- Two-panel axial: CT | PSMA PET, 18F-PSMA tracer
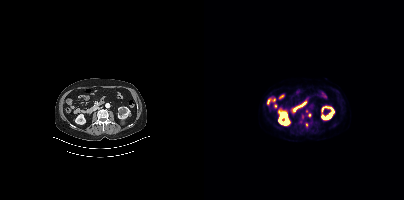
Findings: Coordinates are pixels of the whole 404×200 image, on the PET (right) panel. (showing 4 of 5 foci) Small PSMA-avid foci (2 to 4 PET voxels across) near (center x, center y): (306, 124); (306, 111); (309, 115); (300, 121).